redaction: privacy mask over head | modality: PSMA PET/CT | tracer: 18F | view: axial
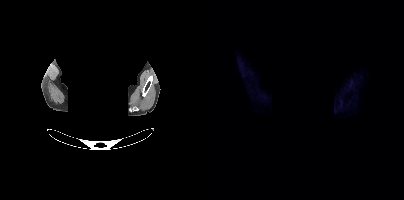
No tumor lesions annotated on this slice.